- Left: CT. Right: PSMA PET, same axial level, 68Ga tracer
- slice 279 of 409
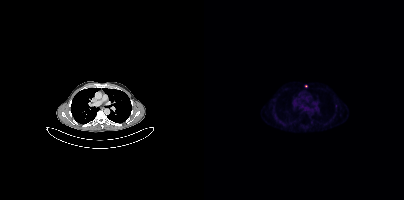
Findings: Coordinates are pixels of the whole 404×200 image, on the PET (right) panel. Small PSMA-avid focus (2 to 4 PET voxels across) near (center x, center y): (305, 85).